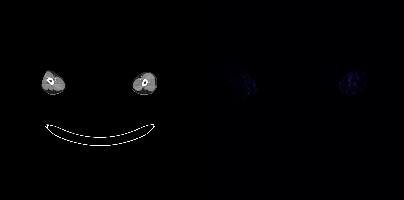
Paired axial CT (left) and PSMA PET (right), [18F]PSMA-1007 tracer. Acquired on Siemens Biograph mCT Flow 20. Facial anatomy redacted by setting a rectangular region of the head to black. No PSMA-avid tumor lesions on this slice.